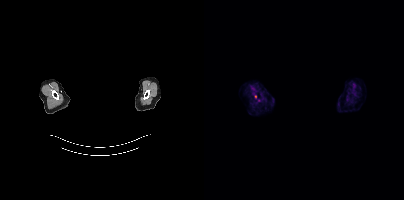
modality: PSMA PET/CT | tracer: 18F-PSMA | view: axial | deidentification: head region blanked (face removed)
Coordinates are pixels of the whole 404×200 image, on the PET (right) panel. Small PSMA-avid focus (2 to 4 PET voxels across) near (center x, center y): (255, 96).